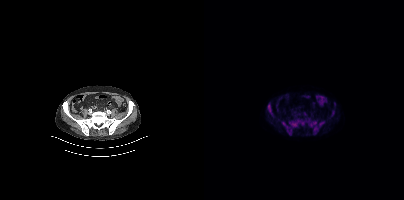
Coordinates are pixels of the whole 404×200 image, on the PET (right) panel. (showing 3 of 5 foci) PSMA-avid tumor lesion bounding boxes (x1, y1, x2, y2): x1=281 y1=119 x2=324 y2=134 / x1=268 y1=104 x2=272 y2=115 / x1=332 y1=111 x2=334 y2=115. Two-panel axial: CT | PSMA PET, 18F tracer. Acquired on Siemens Biograph mCT Flow 20. Slice position z = -744 mm. PET matrix 200×200, 4.1 mm in-plane voxel size.